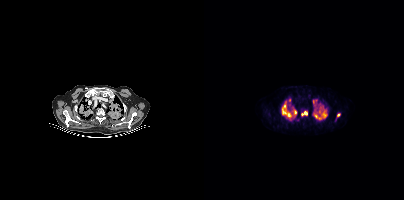
{"modality":"PSMA PET/CT","view":"axial","tracer":"[18F]PSMA-1007","image_size":[404,200],"boxes_on":"pet_panel","coord_format":"x0,y0,x1,y1","partial":true,"lesion_bboxes":[[282,101,291,117],[313,111,326,119],[301,111,307,115],[313,99,317,104],[319,106,323,109],[294,110,296,114]],"small_foci_centers":[[338,115],[319,111]]}